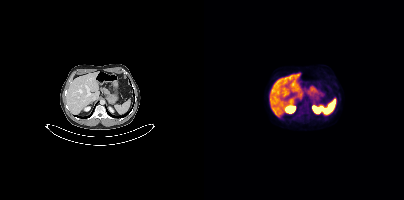
Left: CT. Right: PSMA PET, same axial level, 18F-PSMA tracer. Slice position z = -1364 mm. PET matrix 200×200, 4.1 mm in-plane voxel size. This slice has no annotated PSMA-avid lesion.